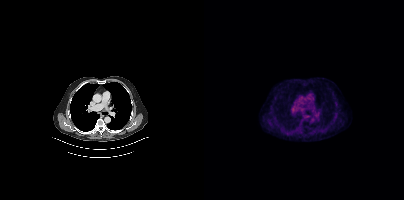
Technique: Left: CT. Right: PSMA PET, same axial level, 18F-PSMA tracer. slice 275 of 397.
Findings: No PSMA-avid tumor lesions on this slice.